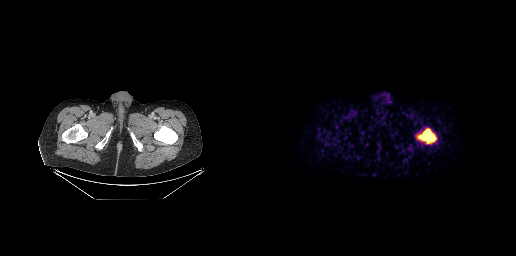
Paired axial CT (left) and PSMA PET (right), 68Ga tracer. Acquired on GE Discovery 690. Slice 48 of 299. Coordinates are pixels of the whole 516×256 image, on the PET (right) panel. PSMA-avid tumor lesion bounding box (x1, y1, x2, y2): x1=417 y1=128 x2=436 y2=143.